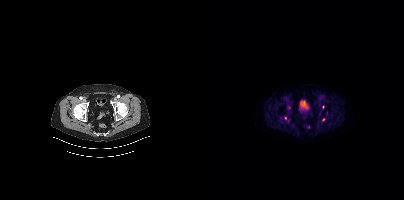
Technique: Paired axial CT (left) and PSMA PET (right), 18F tracer. PET matrix 200×200, 4.1 mm in-plane voxel size.
Findings: Coordinates are pixels of the whole 404×200 image, on the PET (right) panel. (showing 2 of 3 foci) Small PSMA-avid foci (2 to 4 PET voxels across) near (center x, center y): (323, 119); (285, 117).